modality: PSMA PET/CT | tracer: 18F | view: axial | PET matrix: 256×256
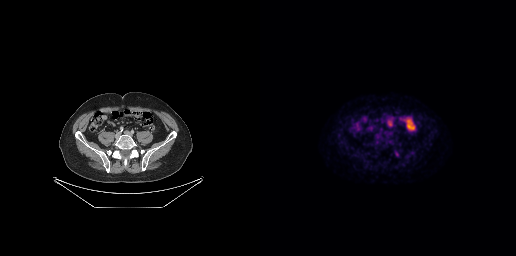
Only PSMA-avid lesion pieces thinner than 2 PET voxels on this slice (not listed).